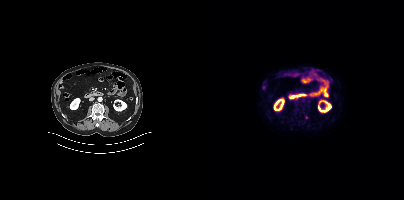
{"modality":"PSMA PET/CT","view":"axial","tracer":"18F-PSMA","image_size":[404,200],"boxes_on":"pet_panel","coord_format":"x0,y0,x1,y1","lesion_bboxes":[],"small_foci_centers":[[306,117]]}